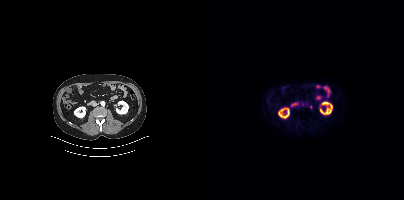
{"modality":"PSMA PET/CT","view":"axial","tracer":"[18F]PSMA-1007","image_size":[404,200],"boxes_on":"pet_panel","coord_format":"x0,y0,x1,y1","partial":true,"lesion_bboxes":[]}